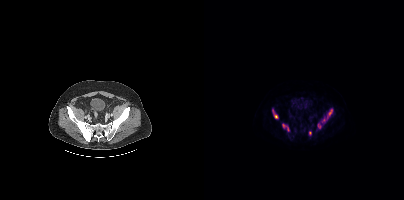
Coordinates are pixels of the whole 404×200 image, on the PET (right) panel. PSMA-avid tumor lesion bounding boxes (x0, y0)-(x1, y1): (327, 109)-(332, 119) / (272, 109)-(278, 118) / (282, 124)-(289, 131) / (318, 123)-(321, 128) / (322, 118)-(325, 122). Small PSMA-avid focus (2 to 4 PET voxels across) near (center x, center y): (310, 133).